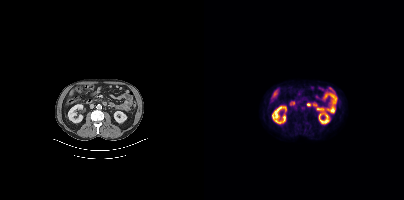
- Two-panel axial: CT | PSMA PET, 18F tracer
- slice position z = -621 mm
- PET matrix 200×200, 4.1 mm in-plane voxel size
Findings: No tumor lesions annotated on this slice.